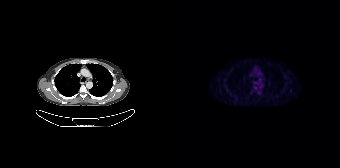
Technique: Left: CT. Right: PSMA PET, same axial level, 18F tracer.
Findings: Only PSMA-avid lesion pieces thinner than 2 PET voxels on this slice (not listed).